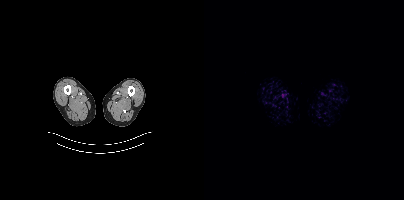
Findings: No tumor lesions annotated on this slice.
- Paired axial CT (left) and PSMA PET (right), 18F tracer
- acquired on Siemens Biograph mCT Flow 20